modality: PSMA PET/CT | tracer: [68Ga]Ga-PSMA-11 | view: axial | PET matrix: 256×256
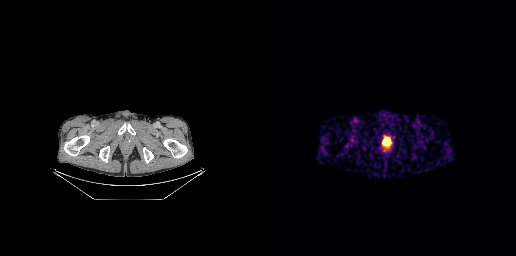
This slice has no annotated PSMA-avid lesion.